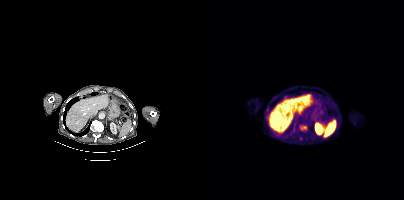
Findings: Coordinates are pixels of the whole 404×200 image, on the PET (right) panel. PSMA-avid tumor lesion bounding boxes (x1, y1, x2, y2): x1=299 y1=125 x2=306 y2=130; x1=299 y1=136 x2=302 y2=141.
Technique: Paired axial CT (left) and PSMA PET (right), 18F tracer. slice position z = -1132 mm.